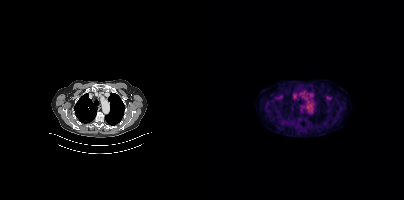
Negative for PSMA-avid disease on this slice.
modality: PSMA PET/CT | tracer: 18F-PSMA | view: axial